modality: PSMA PET/CT | tracer: 18F | view: axial | PET matrix: 200×200
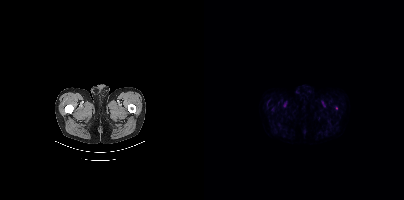
Negative for PSMA-avid disease on this slice.